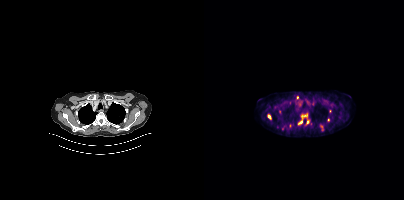
{"modality":"PSMA PET/CT","view":"axial","tracer":"[18F]PSMA-1007","image_size":[404,200],"boxes_on":"pet_panel","coord_format":"x0,y0,x1,y1","partial":true,"lesion_bboxes":[[298,114,307,124],[320,125,323,130]],"small_foci_centers":[[269,116],[308,121],[297,97],[328,120]]}